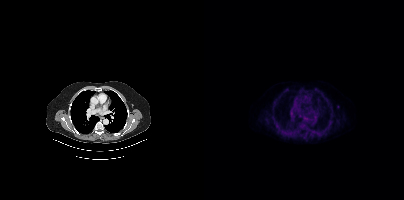
Coordinates are pixels of the whole 404×200 image, on the PET (right) panel. Small PSMA-avid focus (2 to 4 PET voxels across) near (center x, center y): (337, 106).